Paired axial CT (left) and PSMA PET (right), [18F]PSMA-1007 tracer. Acquired on Siemens Biograph mCT Flow 20. Slice position z = -958 mm. PET matrix 200×200, 4.1 mm in-plane voxel size.
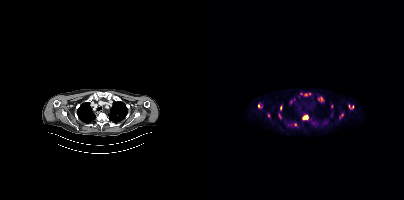
Coordinates are pixels of the whole 404×200 image, on the PET (right) panel. (showing 11 of 15 foci) PSMA-avid tumor lesion bounding boxes (x0, y0)-(x1, y1): (303, 115)-(308, 119); (348, 104)-(353, 109); (278, 113)-(281, 118); (320, 97)-(323, 101); (290, 100)-(292, 104); (280, 105)-(282, 109); (340, 114)-(343, 118). Small PSMA-avid foci (2 to 4 PET voxels across) near (center x, center y): (295, 124); (258, 106); (318, 99); (268, 115).